modality: PSMA PET/CT | tracer: [18F]PSMA-1007 | view: axial
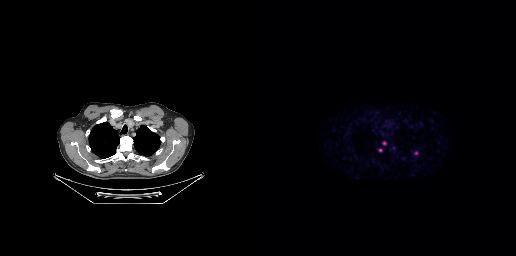
Coordinates are pixels of the whole 516×256 image, on the PET (right) panel. Small PSMA-avid foci (2 to 4 PET voxels across) near (center x, center y): (384, 143); (380, 150); (416, 153).